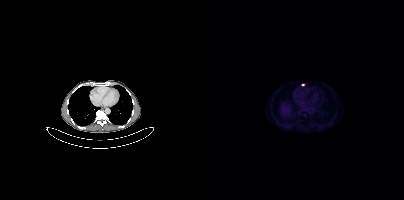
Left: CT. Right: PSMA PET, same axial level, [68Ga]Ga-PSMA-11 tracer. Acquired on Siemens Biograph mCT Flow 20. Slice 245 of 409. PET matrix 200×200, 4.1 mm in-plane voxel size. Coordinates are pixels of the whole 404×200 image, on the PET (right) panel. Small PSMA-avid focus (2 to 4 PET voxels across) near (center x, center y): (303, 84).